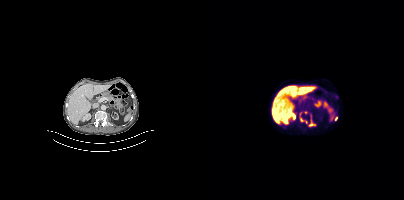
modality: PSMA PET/CT | tracer: 18F-PSMA | view: axial
Coordinates are pixels of the whole 404×200 image, on the PET (right) panel. PSMA-avid tumor lesion bounding box (x0,y0,x1,y1): [299,112,316,126]. Small PSMA-avid foci (2 to 4 PET voxels across) near (center x, center y): (305, 112), (336, 118).